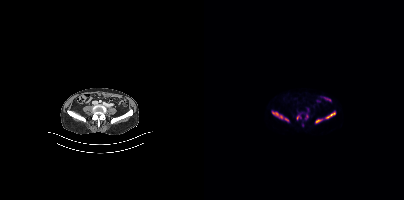
modality: PSMA PET/CT | tracer: [18F]PSMA-1007 | view: axial
Coordinates are pixels of the whole 404×200 image, on the PET (right) panel. PSMA-avid tumor lesion bounding boxes (x0, y0)-(x1, y1): (272, 111)-(282, 118) / (326, 112)-(335, 118) / (315, 119)-(322, 123) / (297, 115)-(300, 119). Small PSMA-avid foci (2 to 4 PET voxels across) near (center x, center y): (286, 119) / (306, 116).